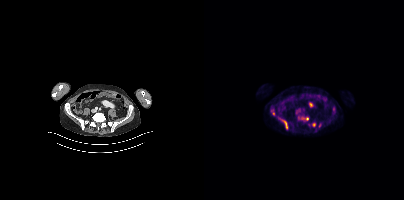
{"modality":"PSMA PET/CT","view":"axial","tracer":"18F","image_size":[404,200],"boxes_on":"pet_panel","coord_format":"x0,y0,x1,y1","partial":true,"lesion_bboxes":[[281,119,288,129]],"small_foci_centers":[[273,113],[306,119]]}